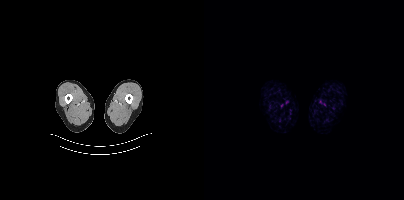
No tumor lesions annotated on this slice.
modality: PSMA PET/CT | tracer: [18F]PSMA-1007 | view: axial | PET matrix: 200×200